- Paired axial CT (left) and PSMA PET (right), 68Ga-PSMA tracer
- acquired on Siemens Biograph 64-4R TruePoint
- PET matrix 168×168, 4.1 mm in-plane voxel size
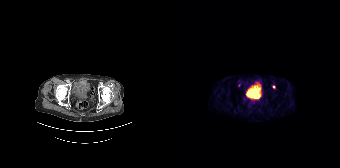
Findings: Coordinates are pixels of the whole 340×168 image, on the PET (right) panel. Small PSMA-avid foci (2 to 4 PET voxels across) near (center x, center y): (238, 85), (273, 86).